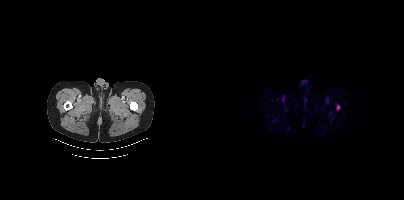
Coordinates are pixels of the whole 404×200 image, on the PET (right) panel. PSMA-avid tumor lesion bounding box (x1, y1, x2, y2): x1=337 y1=105 x2=339 y2=110.